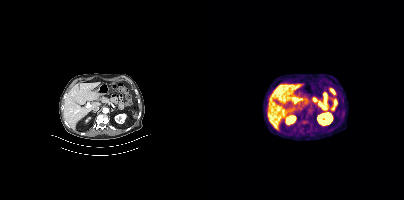
{"modality":"PSMA PET/CT","view":"axial","tracer":"18F","image_size":[404,200],"boxes_on":"pet_panel","coord_format":"x0,y0,x1,y1","psma_avid_lesions":false}